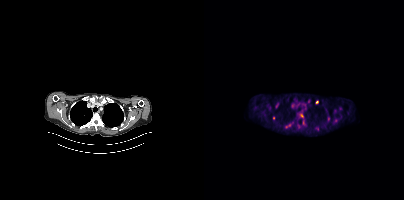
Paired axial CT (left) and PSMA PET (right), 18F tracer. Acquired on Siemens Biograph mCT Flow 20. PET matrix 200×200, 4.1 mm in-plane voxel size. Coordinates are pixels of the whole 404×200 image, on the PET (right) panel. (showing 6 of 8 foci) Small PSMA-avid foci (2 to 4 PET voxels across) near (center x, center y): (316, 101); (301, 115); (286, 126); (273, 118); (317, 129); (328, 119).